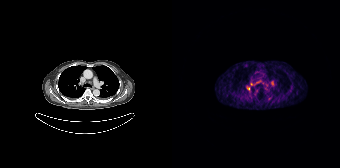
Coordinates are pixels of the whole 340×168 image, on the PET (right) panel. PSMA-avid tumor lesion bounding box (x1, y1, x2, y2): x1=246 y1=86 x2=250 y2=90. Small PSMA-avid foci (2 to 4 PET voxels across) near (center x, center y): (272, 82) / (251, 83).